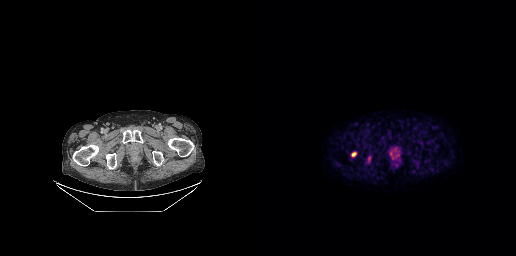
Coordinates are pixels of the whole 516×256 image, on the PET (right) panel. PSMA-avid tumor lesion bounding boxes:
| # | x0 | y0 | x1 | y1 |
|---|---|---|---|---|
| 1 | 366 | 158 | 370 | 163 |
Small PSMA-avid focus (2 to 4 PET voxels across) near (center x, center y): (353, 154).
Paired axial CT (left) and PSMA PET (right), 18F-PSMA tracer. Acquired on GE Discovery 690. PET matrix 256×256, 2.7 mm in-plane voxel size.